modality: PSMA PET/CT | tracer: 18F | view: axial | PET matrix: 200×200
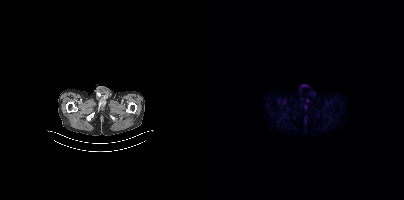
No tumor lesions annotated on this slice.